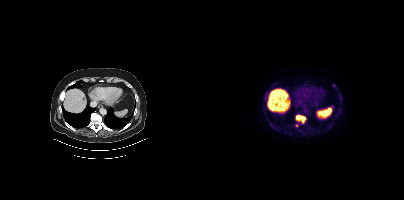
Coordinates are pixels of the whole 404×200 image, on the PET (right) panel. (showing 10 of 12 foci) PSMA-avid tumor lesion bounding boxes (x0,y0,x1,y1): [296,115,305,123]; [323,128,327,132]. Small PSMA-avid foci (2 to 4 PET voxels across) near (center x, center y): (318, 130); (276, 129); (334, 86); (340, 109); (340, 95); (312, 129); (274, 84); (296, 125).